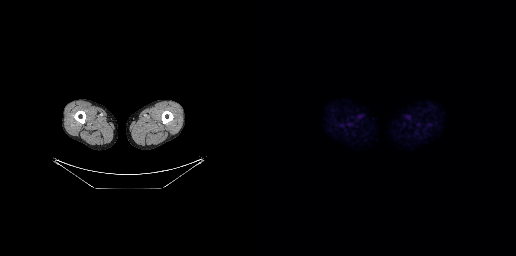
Findings: No PSMA-avid tumor lesions on this slice.
- Left: CT. Right: PSMA PET, same axial level, 18F tracer
- acquired on GE Discovery 690
- slice position z = -818 mm
- PET matrix 256×256, 2.7 mm in-plane voxel size